- Left: CT. Right: PSMA PET, same axial level, 18F tracer
- slice 130 of 373
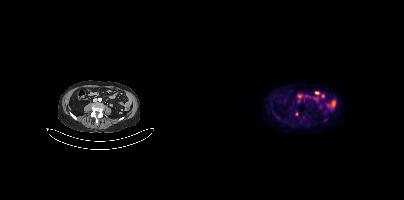
Findings: Coordinates are pixels of the whole 404×200 image, on the PET (right) panel. Small PSMA-avid focus (2 to 4 PET voxels across) near (center x, center y): (296, 114).